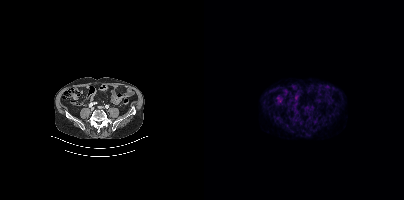
{"image_size":[404,200],"boxes_on":"pet_panel","coord_format":"x0,y0,x1,y1","psma_avid_lesions":false,"modality":"PSMA PET/CT","view":"axial","tracer":"18F"}